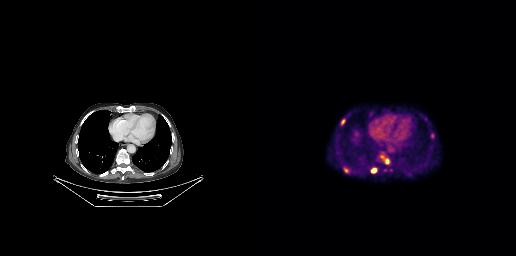
{"modality":"PSMA PET/CT","view":"axial","tracer":"[18F]PSMA-1007","image_size":[516,256],"boxes_on":"pet_panel","coord_format":"x0,y0,x1,y1","partial":true,"lesion_bboxes":[[343,167,349,172],[371,168,377,172],[341,119,345,124]]}